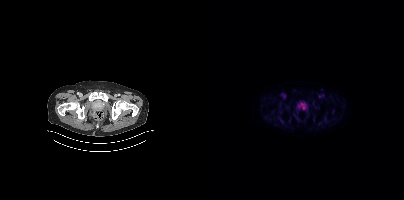
Coordinates are pixels of the whole 404×200 image, on the PET (right) panel. PSMA-avid tumor lesion bounding box (x1, y1, x2, y2): x1=300 y1=103 x2=306 y2=109.